modality: PSMA PET/CT | tracer: 18F-PSMA | view: axial | PET matrix: 200×200
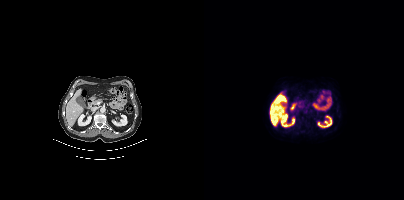
Negative for PSMA-avid disease on this slice.